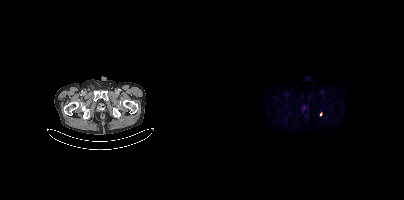
Coordinates are pixels of the whole 404×200 image, on the PET (right) panel. Small PSMA-avid focus (2 to 4 PET voxels across) near (center x, center y): (320, 114). Paired axial CT (left) and PSMA PET (right), 18F-PSMA tracer. Slice position z = -1511 mm.